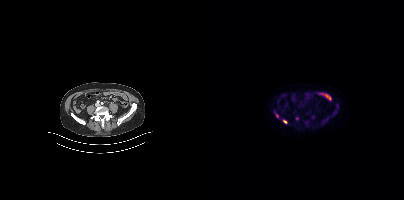
{"modality":"PSMA PET/CT","view":"axial","tracer":"18F","image_size":[404,200],"boxes_on":"pet_panel","coord_format":"x0,y0,x1,y1","partial":true,"lesion_bboxes":[[283,120,287,124]],"small_foci_centers":[[277,115],[297,118]]}